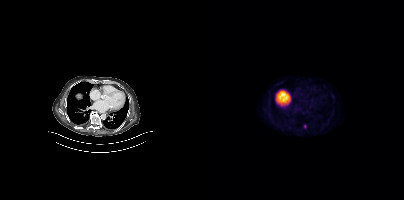
Coordinates are pixels of the whole 404×200 image, on the PET (right) panel. Small PSMA-avid focus (2 to 4 PET voxels across) near (center x, center y): (305, 126).